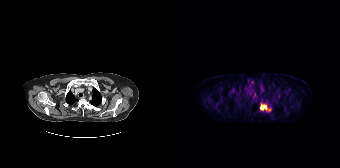
Coordinates are pixels of the whole 340×168 image, on the PET (right) panel. PSMA-avid tumor lesion bounding boxes:
| # | x0 | y0 | x1 | y1 |
|---|---|---|---|---|
| 1 | 260 | 104 | 271 | 111 |
Small PSMA-avid focus (2 to 4 PET voxels across) near (center x, center y): (278, 96).
Left: CT. Right: PSMA PET, same axial level, 18F-PSMA tracer. Acquired on Siemens Biograph 64-4R TruePoint. Slice position z = -726 mm. PET matrix 168×168, 4.1 mm in-plane voxel size.